Two-panel axial: CT | PSMA PET, [18F]PSMA-1007 tracer. Slice 47 of 413.
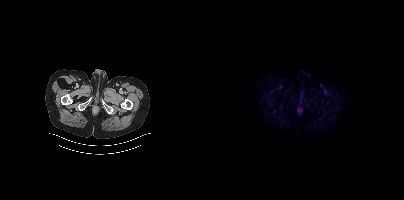
This slice has no annotated PSMA-avid lesion.